Technique: Paired axial CT (left) and PSMA PET (right), 68Ga tracer. acquired on Siemens Biograph 64-4R TruePoint. PET matrix 168×168, 4.1 mm in-plane voxel size.
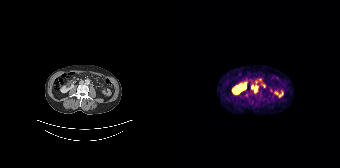
Findings: Coordinates are pixels of the whole 340×168 image, on the PET (right) panel. PSMA-avid tumor lesion bounding box (x0,y0,x1,y1): [255,86,257,91]. Small PSMA-avid foci (2 to 4 PET voxels across) near (center x, center y): (252, 87), (264, 86).